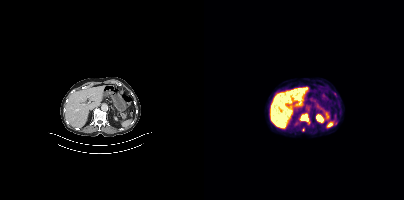
Findings: Coordinates are pixels of the whole 404×200 image, on the PET (right) panel. PSMA-avid tumor lesion bounding box (x0,y0,x1,y1): [300,114,308,121]. Small PSMA-avid focus (2 to 4 PET voxels across) near (center x, center y): (303, 129).
- Paired axial CT (left) and PSMA PET (right), 18F-PSMA tracer
- acquired on Siemens Biograph mCT Flow 20
- PET matrix 200×200, 4.1 mm in-plane voxel size